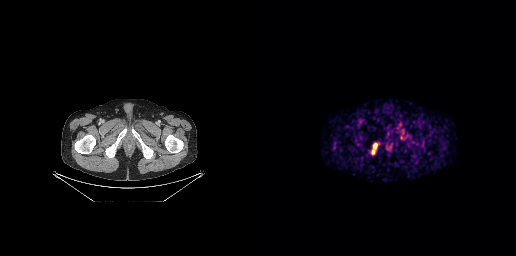
{"modality":"PSMA PET/CT","view":"axial","tracer":"68Ga","image_size":[516,256],"boxes_on":"pet_panel","coord_format":"x0,y0,x1,y1","lesion_bboxes":[[373,143,377,148]],"small_foci_centers":[[373,151]]}